modality: PSMA PET/CT | tracer: 18F-PSMA | view: axial
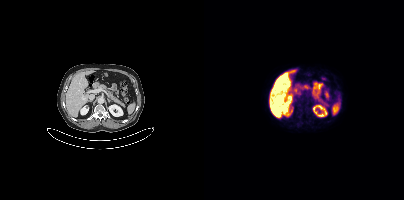
Coordinates are pixels of the whole 404×200 image, on the PET (right) panel. Small PSMA-avid focus (2 to 4 PET voxels across) near (center x, center y): (298, 98).